modality: PSMA PET/CT | tracer: [18F]PSMA-1007 | view: axial | PET matrix: 200×200
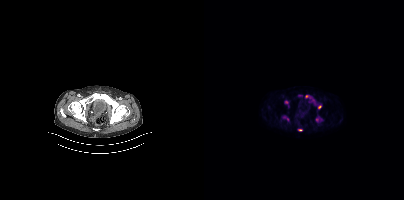
Coordinates are pixels of the whole 404×200 image, on the PET (right) panel. (showing 5 of 7 foci) PSMA-avid tumor lesion bounding box (x0, y0)-(x1, y1): (316, 117)-(319, 121). Small PSMA-avid foci (2 to 4 PET voxels across) near (center x, center y): (319, 106) | (307, 96) | (300, 129) | (286, 102).